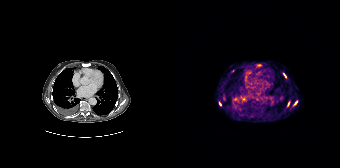
Paired axial CT (left) and PSMA PET (right), [68Ga]Ga-PSMA-11 tracer. PET matrix 168×168, 4.1 mm in-plane voxel size. Coordinates are pixels of the whole 340×168 image, on the PET (right) panel. (showing 5 of 6 foci) PSMA-avid tumor lesion bounding boxes (x1, y1, x2, y2): x1=257 y1=64 x2=261 y2=66; x1=283 y1=73 x2=286 y2=77. Small PSMA-avid foci (2 to 4 PET voxels across) near (center x, center y): (295, 102); (220, 103); (288, 103).